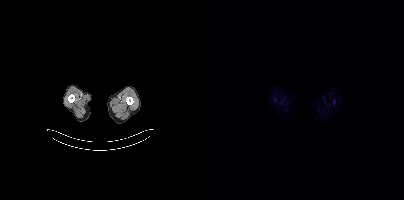
- Paired axial CT (left) and PSMA PET (right), [18F]PSMA-1007 tracer
- slice 11 of 375
- PET matrix 200×200, 4.1 mm in-plane voxel size
Findings: No tumor lesions annotated on this slice.